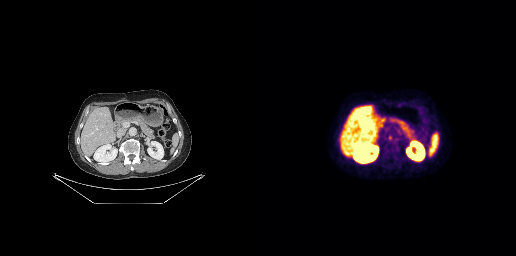
- Left: CT. Right: PSMA PET, same axial level, 18F-PSMA tracer
- acquired on GE Discovery 690
- PET matrix 256×256, 2.7 mm in-plane voxel size
Findings: Negative for PSMA-avid disease on this slice.